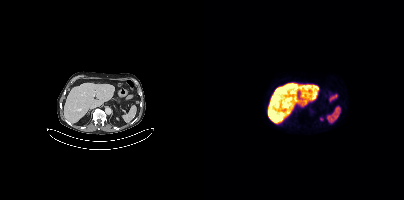
No PSMA-avid tumor lesions on this slice.